Technique: Left: CT. Right: PSMA PET, same axial level, 18F-PSMA tracer. acquired on Siemens Biograph 64-4R TruePoint.
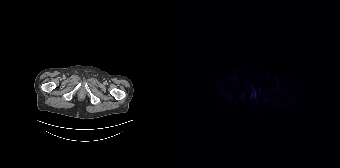
Findings: Negative for PSMA-avid disease on this slice.